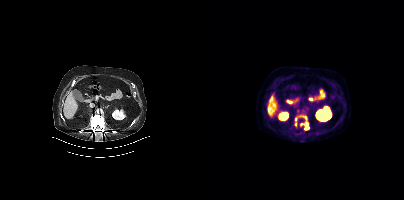
Findings: Coordinates are pixels of the whole 404×200 image, on the PET (right) panel. (showing 5 of 6 foci) PSMA-avid tumor lesion bounding box (x0, y0)-(x1, y1): (298, 114)-(306, 119). Small PSMA-avid foci (2 to 4 PET voxels across) near (center x, center y): (306, 127); (301, 124); (295, 124); (295, 119).
Technique: Left: CT. Right: PSMA PET, same axial level, 18F tracer. slice position z = 210 mm.